Left: CT. Right: PSMA PET, same axial level, [18F]PSMA-1007 tracer. PET matrix 200×200, 4.1 mm in-plane voxel size.
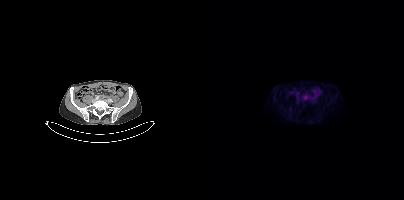
No PSMA-avid tumor lesions on this slice.